Paired axial CT (left) and PSMA PET (right), 18F tracer. Slice 158 of 299. PET matrix 256×256, 2.7 mm in-plane voxel size.
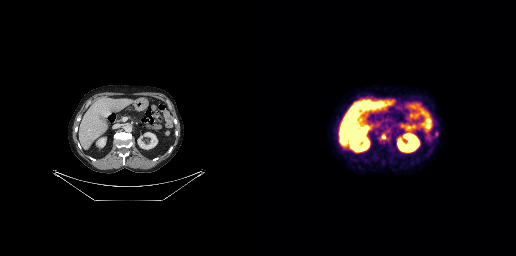
Only PSMA-avid lesion pieces thinner than 2 PET voxels on this slice (not listed).